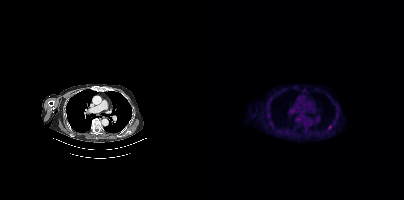
Paired axial CT (left) and PSMA PET (right), [18F]PSMA-1007 tracer. Slice position z = 182 mm. PET matrix 200×200, 4.1 mm in-plane voxel size. Only PSMA-avid lesion pieces thinner than 2 PET voxels on this slice (not listed).